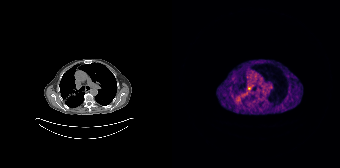
Coordinates are pixels of the whole 340×168 image, on the PET (right) panel. PSMA-avid tumor lesion bounding boxes:
| # | x0 | y0 | x1 | y1 |
|---|---|---|---|---|
| 1 | 238 | 95 | 244 | 101 |
Small PSMA-avid focus (2 to 4 PET voxels across) near (center x, center y): (249, 88).
Left: CT. Right: PSMA PET, same axial level, [68Ga]Ga-PSMA-11 tracer. Slice position z = -1206 mm. PET matrix 168×168, 4.1 mm in-plane voxel size.